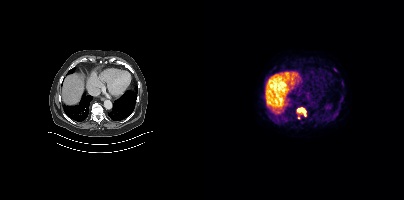
modality: PSMA PET/CT | tracer: 18F-PSMA | view: axial | PET matrix: 200×200
Coordinates are pixels of the whole 404×200 image, on the PET (right) panel. (showing 6 of 7 foci) PSMA-avid tumor lesion bounding boxes (x1, y1, x2, y2): x1=331 y1=114 x2=337 y2=119; x1=298 y1=108 x2=304 y2=112; x1=341 y1=82 x2=344 y2=86; x1=340 y1=98 x2=343 y2=102. Small PSMA-avid foci (2 to 4 PET voxels across) near (center x, center y): (334, 69); (327, 121).